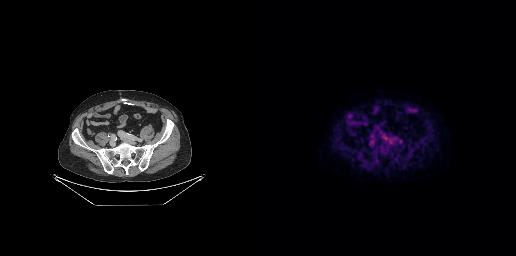
Negative for PSMA-avid disease on this slice.